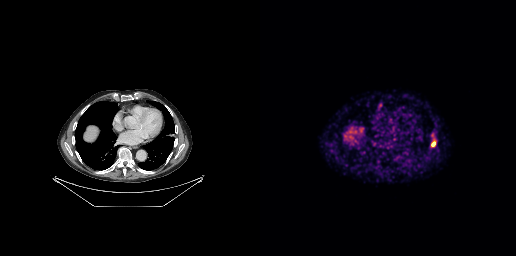
Findings: Coordinates are pixels of the whole 516×256 image, on the PET (right) panel. PSMA-avid tumor lesion bounding boxes (x1, y1, x2, y2): x1=431 y1=141 x2=435 y2=146 | x1=431 y1=132 x2=435 y2=136.
- Two-panel axial: CT | PSMA PET, 68Ga tracer
- PET matrix 256×256, 2.7 mm in-plane voxel size